modality: PSMA PET/CT | tracer: 68Ga | view: axial
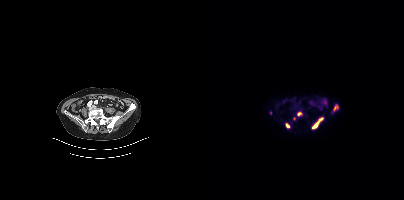
Coordinates are pixels of the whole 404×200 image, on the PET (right) panel. PSMA-avid tumor lesion bounding boxes (x1, y1, x2, y2): x1=334 y1=105 x2=338 y2=110 / x1=313 y1=122 x2=318 y2=128 / x1=319 y1=117 x2=323 y2=121 / x1=297 y1=112 x2=301 y2=115 / x1=286 y1=123 x2=289 y2=127. Small PSMA-avid foci (2 to 4 PET voxels across) near (center x, center y): (294, 118) / (270, 112).